modality: PSMA PET/CT | tracer: [68Ga]Ga-PSMA-11 | view: axial
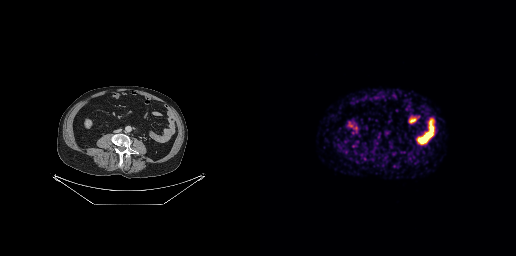
Negative for PSMA-avid disease on this slice.